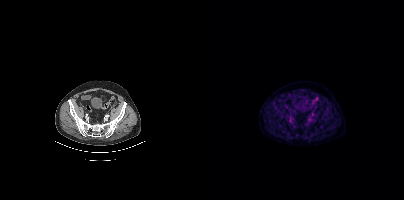
modality: PSMA PET/CT | tracer: 18F | view: axial | PET matrix: 200×200
Negative for PSMA-avid disease on this slice.